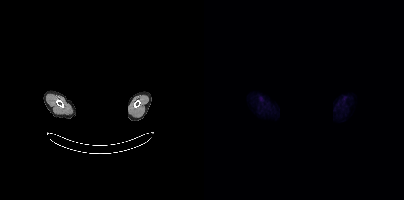
- Left: CT. Right: PSMA PET, same axial level, [18F]PSMA-1007 tracer
- acquired on Siemens Biograph mCT Flow 20
- the head region is masked for de-identification
Findings: No PSMA-avid tumor lesions on this slice.